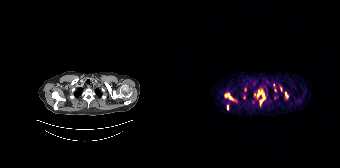
- Two-panel axial: CT | PSMA PET, 68Ga-PSMA tracer
- slice position z = -215 mm
Findings: Coordinates are pixels of the whole 340×168 image, on the PET (right) panel. (showing 5 of 10 foci) PSMA-avid tumor lesion bounding boxes (x0, y0)-(x1, y1): (257, 90)-(265, 105) / (224, 93)-(233, 100) / (285, 92)-(288, 98) / (227, 105)-(228, 109). Small PSMA-avid focus (2 to 4 PET voxels across) near (center x, center y): (244, 97).